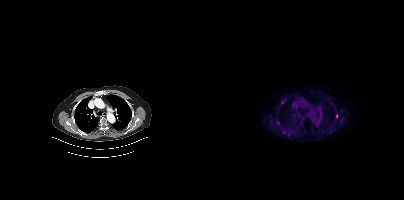
Coordinates are pixels of the whole 404×200 image, on the PET (right) panel. (showing 3 of 5 foci) Small PSMA-avid foci (2 to 4 PET voxels across) near (center x, center y): (282, 102) / (277, 122) / (283, 132).